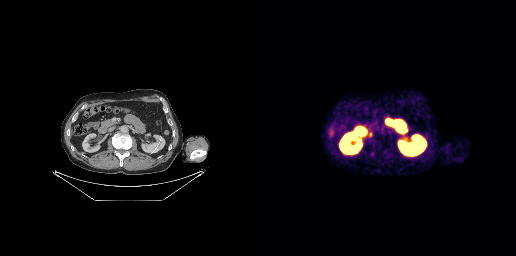
modality: PSMA PET/CT | tracer: 68Ga-PSMA | view: axial
Coordinates are pixels of the whole 516×256 image, on the PET (right) panel. Small PSMA-avid focus (2 to 4 PET voxels across) near (center x, center y): (370, 134).